modality: PSMA PET/CT | tracer: 18F-PSMA | view: axial
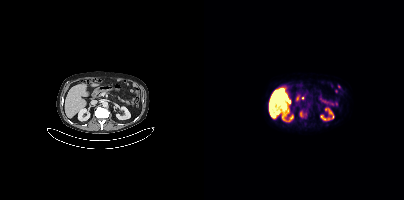
Coordinates are pixels of the whole 404×200 image, on the PET (right) panel. PSMA-avid tumor lesion bounding box (x0,y0,x1,y1): [300,111,303,116].